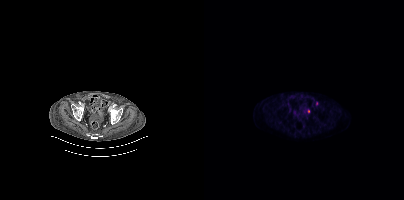
{"modality":"PSMA PET/CT","view":"axial","tracer":"[18F]PSMA-1007","image_size":[404,200],"boxes_on":"pet_panel","coord_format":"x0,y0,x1,y1","lesion_bboxes":[],"small_foci_centers":[[316,103]]}